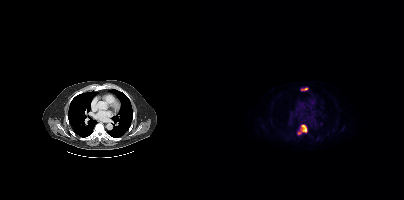
Coordinates are pixels of the whole 404×200 image, on the PET (right) panel. PSMA-avid tumor lesion bounding boxes (x0, y0)-(x1, y1): (297, 125)-(307, 134) | (301, 88)-(307, 90).